modality: PSMA PET/CT | tracer: 18F-PSMA | view: axial | PET matrix: 200×200
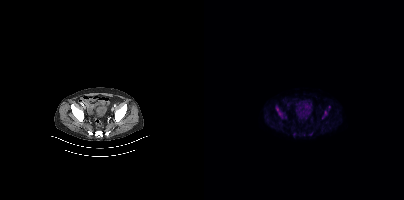
Coordinates are pixels of the whole 404×200 image, on the PET (right) panel. (showing 4 of 8 foci) PSMA-avid tumor lesion bounding boxes (x1, y1, x2, y2): x1=276 y1=106 x2=282 y2=118; x1=322 y1=110 x2=327 y2=119. Small PSMA-avid foci (2 to 4 PET voxels across) near (center x, center y): (311, 134); (328, 109).